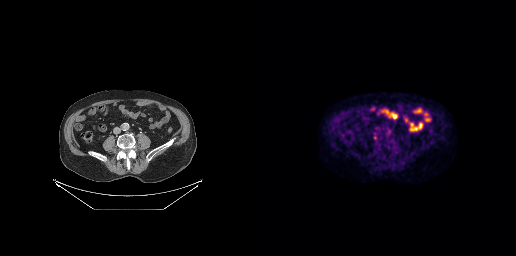
{"image_size":[516,256],"boxes_on":"pet_panel","coord_format":"x0,y0,x1,y1","partial":true,"lesion_bboxes":[],"modality":"PSMA PET/CT","view":"axial","tracer":"[18F]PSMA-1007"}